Two-panel axial: CT | PSMA PET, 18F tracer.
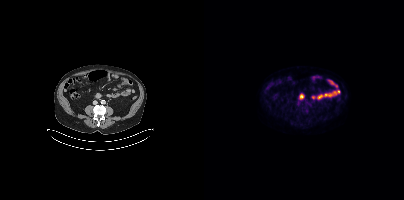
No tumor lesions annotated on this slice.